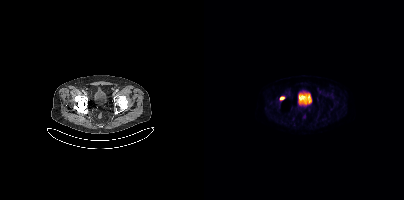
Two-panel axial: CT | PSMA PET, 18F-PSMA tracer. Coordinates are pixels of the whole 404×200 image, on the PET (right) panel. Small PSMA-avid focus (2 to 4 PET voxels across) near (center x, center y): (281, 98).